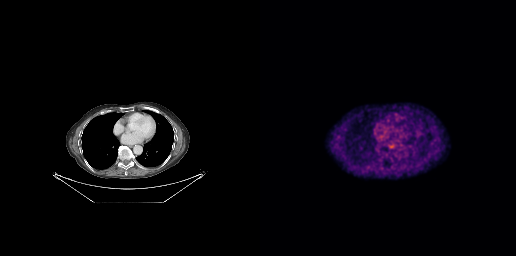
This slice has no annotated PSMA-avid lesion.